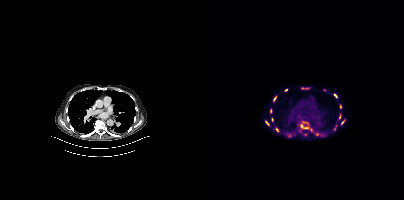
Technique: Left: CT. Right: PSMA PET, same axial level, 18F-PSMA tracer.
Findings: Coordinates are pixels of the whole 404×200 image, on the PET (right) panel. (showing 14 of 17 foci) PSMA-avid tumor lesion bounding boxes (x1, y1, x2, y2): x1=300 y1=121 x2=309 y2=128 / x1=301 y1=87 x2=309 y2=89 / x1=273 y1=96 x2=276 y2=101 / x1=333 y1=93 x2=337 y2=98 / x1=339 y1=114 x2=341 y2=119 / x1=265 y1=121 x2=269 y2=125 / x1=340 y1=104 x2=341 y2=108 / x1=341 y1=120 x2=344 y2=124. Small PSMA-avid foci (2 to 4 PET voxels across) near (center x, center y): (277, 129) / (270, 110) / (272, 119) / (311, 129) / (317, 134) / (334, 129).